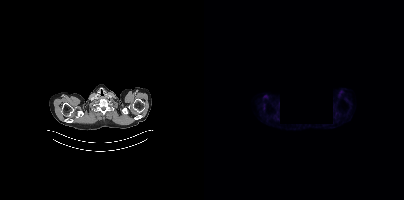
- a rectangular region was set to black for de-identification
- Paired axial CT (left) and PSMA PET (right), 18F tracer
- PET matrix 200×200, 4.1 mm in-plane voxel size
Findings: No PSMA-avid tumor lesions on this slice.